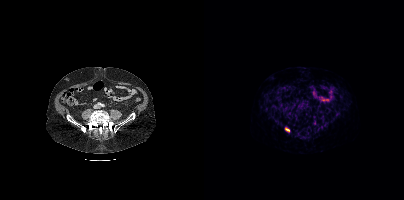
Coordinates are pixels of the whole 404×200 image, on the PET (right) panel. PSMA-avid tumor lesion bounding box (x0,y0,x1,y1): [285,128,289,131].